modality: PSMA PET/CT | tracer: [18F]PSMA-1007 | view: axial | PET matrix: 200×200
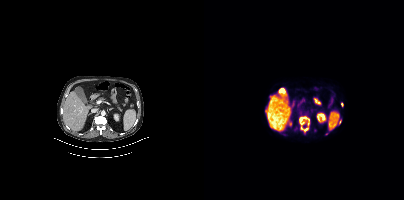
Coordinates are pixels of the whole 404×200 image, on the PET (right) panel. (showing 3 of 6 foci) PSMA-avid tumor lesion bounding box (x1, y1, x2, y2): x1=300 y1=117 x2=306 y2=123. Small PSMA-avid foci (2 to 4 PET voxels across) near (center x, center y): (340, 121) | (305, 129).